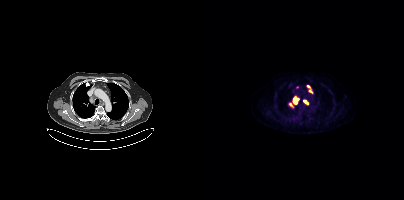
Paired axial CT (left) and PSMA PET (right), 18F-PSMA tracer.
Coordinates are pixels of the whole 404×200 image, on the PET (right) panel. PSMA-avid tumor lesion bounding boxes:
| # | x0 | y0 | x1 | y1 |
|---|---|---|---|---|
| 1 | 293 | 97 | 298 | 103 |
| 2 | 304 | 100 | 308 | 104 |